Two-panel axial: CT | PSMA PET, 18F tracer. Slice 255 of 448. PET matrix 200×200, 4.1 mm in-plane voxel size.
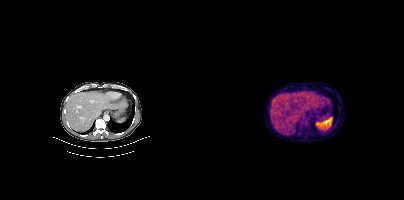
Coordinates are pixels of the whole 404×200 image, on the PET (right) panel. PSMA-avid tumor lesion bounding box (x0, y0)-(x1, y1): (300, 118)-(310, 125).